Technique: Left: CT. Right: PSMA PET, same axial level, [18F]PSMA-1007 tracer. acquired on Siemens Biograph mCT Flow 20. slice position z = -1440 mm. PET matrix 200×200, 4.1 mm in-plane voxel size.
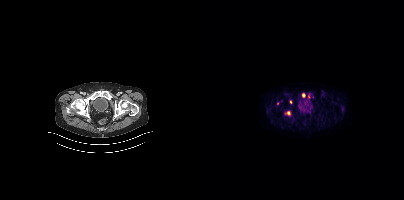
Findings: Coordinates are pixels of the whole 404×200 image, on the PET (right) panel. (showing 3 of 5 foci) PSMA-avid tumor lesion bounding boxes (x0,y0,x1,y1): [287,111,290,115]; [308,94,310,98]. Small PSMA-avid focus (2 to 4 PET voxels across) near (center x, center y): (303, 95).